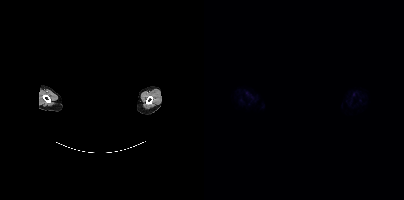
{"image_size":[404,200],"boxes_on":"pet_panel","coord_format":"x0,y0,x1,y1","psma_avid_lesions":false,"redaction":"rectangular block over head set to black","modality":"PSMA PET/CT","view":"axial","tracer":"18F-PSMA"}